modality: PSMA PET/CT | tracer: 18F | view: axial
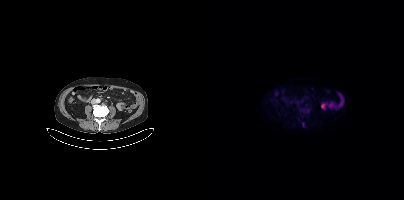
Only PSMA-avid lesion pieces thinner than 2 PET voxels on this slice (not listed).